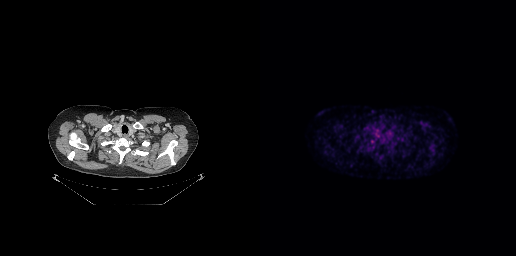
This slice has no annotated PSMA-avid lesion.